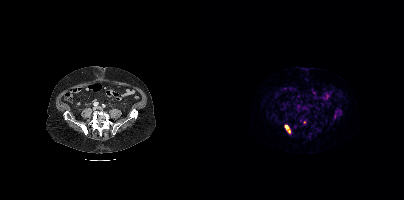
Coordinates are pixels of the whole 404×200 image, on the PET (right) panel. PSMA-avid tumor lesion bounding boxes (partial; 2 more foci not listed):
| # | x0 | y0 | x1 | y1 |
|---|---|---|---|---|
| 1 | 284 | 125 | 290 | 133 |
Left: CT. Right: PSMA PET, same axial level, [68Ga]Ga-PSMA-11 tracer.